Technique: Two-panel axial: CT | PSMA PET, 18F-PSMA tracer. acquired on Siemens Biograph 64-4R TruePoint. slice position z = -1120 mm. PET matrix 168×168, 4.1 mm in-plane voxel size.
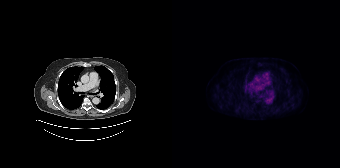
Findings: No tumor lesions annotated on this slice.